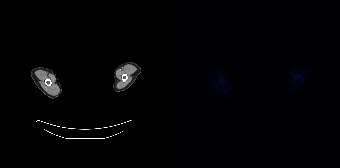
- privacy masking over the head, with the pixels inside a rectangle set to black
- Paired axial CT (left) and PSMA PET (right), 18F tracer
- acquired on Siemens Biograph 64-4R TruePoint
- PET matrix 168×168, 4.1 mm in-plane voxel size
Findings: Negative for PSMA-avid disease on this slice.